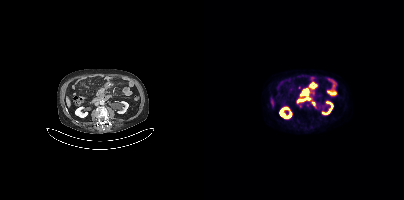
Coordinates are pixels of the whole 404×200 image, on the PET (right) panel. (showing 3 of 4 foci) PSMA-avid tumor lesion bounding boxes (x1, y1, x2, y2): x1=302 y1=89 x2=309 y2=94 | x1=310 y1=82 x2=316 y2=88. Small PSMA-avid focus (2 to 4 PET voxels across) near (center x, center y): (307, 105).